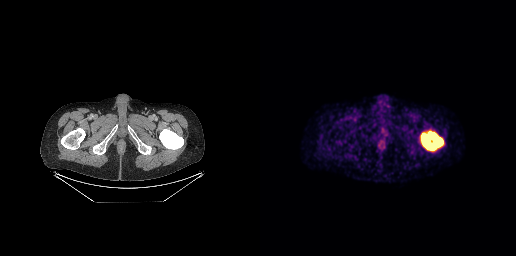
{"modality":"PSMA PET/CT","view":"axial","tracer":"68Ga-PSMA","image_size":[516,256],"boxes_on":"pet_panel","coord_format":"x0,y0,x1,y1","lesion_bboxes":[[421,131,443,150]]}